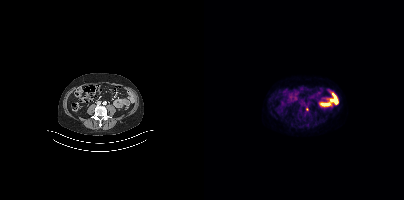
Technique: Left: CT. Right: PSMA PET, same axial level, [18F]PSMA-1007 tracer. acquired on Siemens Biograph mCT Flow 20. slice 130 of 356. PET matrix 200×200, 4.1 mm in-plane voxel size.
Findings: Coordinates are pixels of the whole 404×200 image, on the PET (right) panel. Small PSMA-avid focus (2 to 4 PET voxels across) near (center x, center y): (306, 109).